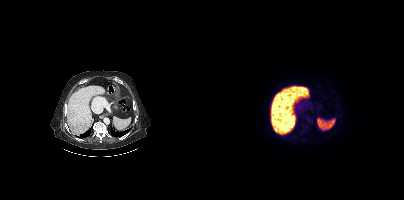
This slice has no annotated PSMA-avid lesion.